Two-panel axial: CT | PSMA PET, 18F-PSMA tracer.
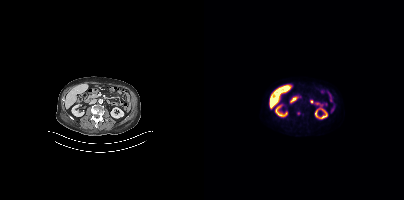
Coordinates are pixels of the whole 404×200 image, on the PET (right) panel. PSMA-avid tumor lesion bounding box (x0, y0)-(x1, y1): (297, 111)-(300, 115).